Face de-identified by blanking a block of the head. Two-panel axial: CT | PSMA PET, [68Ga]Ga-PSMA-11 tracer. Acquired on Siemens Biograph mCT Flow 20. Slice position z = -906 mm.
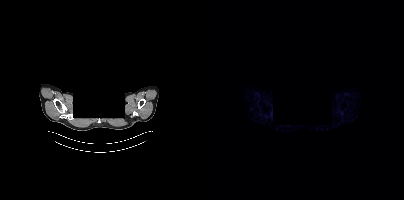
No tumor lesions annotated on this slice.